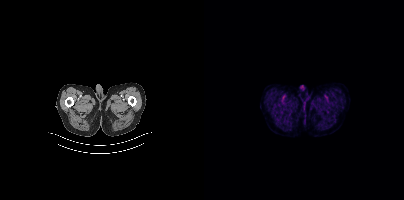
{"image_size":[404,200],"boxes_on":"pet_panel","coord_format":"x0,y0,x1,y1","psma_avid_lesions":false,"modality":"PSMA PET/CT","view":"axial","tracer":"18F"}